- Left: CT. Right: PSMA PET, same axial level, 18F tracer
- slice position z = -850 mm
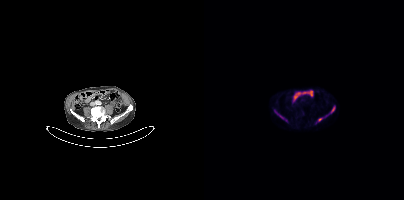
Findings: Coordinates are pixels of the whole 404×200 image, on the PET (right) panel. PSMA-avid tumor lesion bounding boxes (x1, y1, x2, y2): x1=274 y1=109 x2=286 y2=121; x1=331 y1=106 x2=335 y2=112; x1=318 y1=118 x2=322 y2=120.